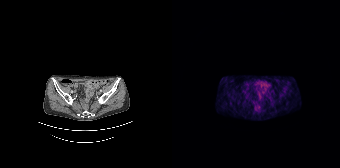
Negative for PSMA-avid disease on this slice.